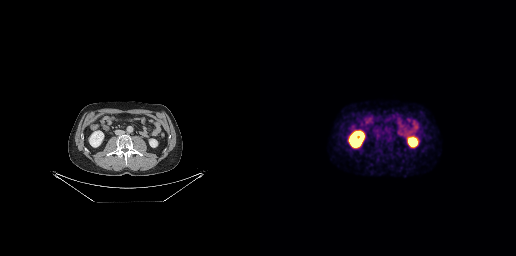
Technique: Two-panel axial: CT | PSMA PET, [18F]PSMA-1007 tracer. acquired on GE Discovery 690. slice 119 of 263. PET matrix 256×256, 2.7 mm in-plane voxel size.
Findings: Coordinates are pixels of the whole 516×256 image, on the PET (right) panel. Small PSMA-avid foci (2 to 4 PET voxels across) near (center x, center y): (386, 131) / (377, 135).